Left: CT. Right: PSMA PET, same axial level, 18F tracer. Acquired on Siemens Biograph mCT Flow 20. Slice position z = -227 mm.
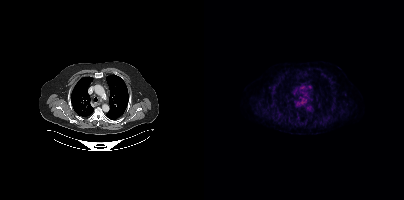
No PSMA-avid tumor lesions on this slice.